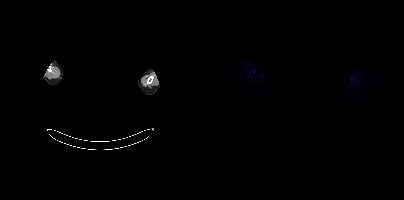
deidentification: rectangular block over head set to black | modality: PSMA PET/CT | tracer: 18F | view: axial | PET matrix: 200×200
No tumor lesions annotated on this slice.